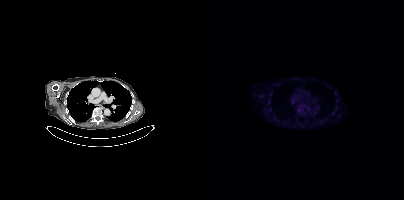
Coordinates are pixels of the whole 404×200 image, on the PET (right) panel. (showing 1 of 2 foci) Small PSMA-avid focus (2 to 4 PET voxels across) near (center x, center y): (335, 93).